Left: CT. Right: PSMA PET, same axial level, 18F tracer. Acquired on Siemens Biograph mCT Flow 20. Slice position z = -1016 mm. PET matrix 200×200, 4.1 mm in-plane voxel size.
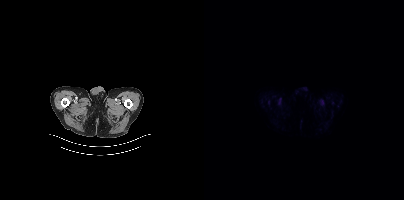
Negative for PSMA-avid disease on this slice.